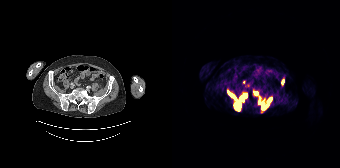
Coordinates are pixels of the whole 340×168 image, on the PET (right) panel. PSMA-avid tumor lesion bounding boxes (x0,y0,x1,y1): [228,91,240,110]; [258,97,271,109]; [239,93,247,100]; [254,92,258,95]; [282,80,284,84]. Small PSMA-avid focus (2 to 4 PET voxels across) near (center x, center y): (243, 82).